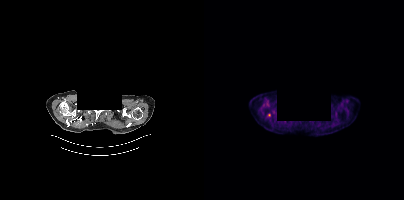
Coordinates are pixels of the whole 404×200 image, on the PET (right) panel. Small PSMA-avid focus (2 to 4 PET voxels across) near (center x, center y): (269, 115).
deidentification: head region blacked out before release | modality: PSMA PET/CT | tracer: [18F]PSMA-1007 | view: axial | PET matrix: 200×200